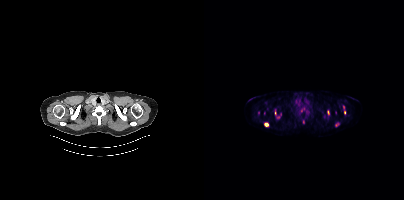
Coordinates are pixels of the whole 404×200 image, on the PET (right) panel. PSMA-avid tumor lesion bounding boxes (partial; 1 more focus not listed):
| # | x0 | y0 | x1 | y1 |
|---|---|---|---|---|
| 1 | 264 | 123 | 268 | 126 |
Small PSMA-avid foci (2 to 4 PET voxels across) near (center x, center y): (328, 112); (344, 112).
Paired axial CT (left) and PSMA PET (right), [18F]PSMA-1007 tracer. PET matrix 200×200, 4.1 mm in-plane voxel size.